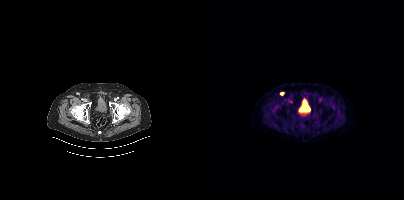
- Paired axial CT (left) and PSMA PET (right), [18F]PSMA-1007 tracer
Findings: Coordinates are pixels of the whole 404×200 image, on the PET (right) panel. Small PSMA-avid focus (2 to 4 PET voxels across) near (center x, center y): (281, 93).